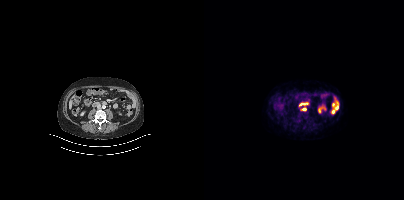
Coordinates are pixels of the whole 404×200 image, on the PET (right) panel. PSMA-avid tumor lesion bounding box (x1, y1, x2, y2): x1=300 y1=107 x2=306 y2=111.